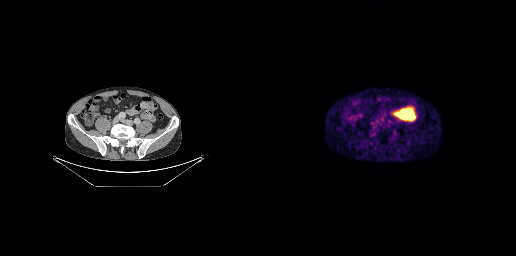
Technique: Paired axial CT (left) and PSMA PET (right), 68Ga-PSMA tracer.
Findings: Negative for PSMA-avid disease on this slice.